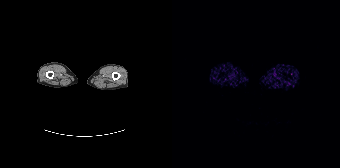
{"image_size":[340,168],"boxes_on":"pet_panel","coord_format":"x0,y0,x1,y1","psma_avid_lesions":false,"modality":"PSMA PET/CT","view":"axial","tracer":"68Ga-PSMA"}